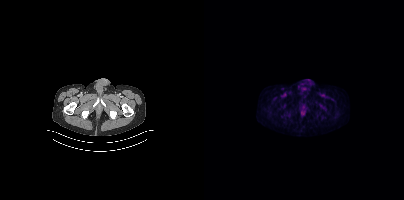
This slice has no annotated PSMA-avid lesion.